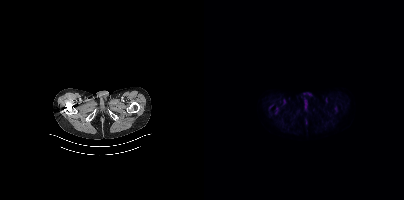
Technique: Two-panel axial: CT | PSMA PET, 18F tracer. acquired on Siemens Biograph mCT Flow 20. slice 41 of 401. PET matrix 200×200, 4.1 mm in-plane voxel size.
Findings: Negative for PSMA-avid disease on this slice.